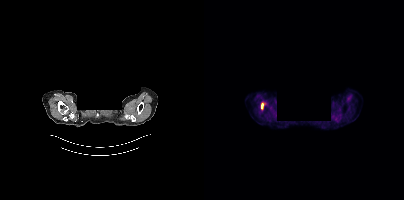
Coordinates are pixels of the whole 404×200 image, on the PET (right) panel. PSMA-avid tumor lesion bounding box (x0,y0,x1,y1): [261,103,263,108]. Facial anatomy redacted by setting a rectangular region of the head to black. Paired axial CT (left) and PSMA PET (right), [18F]PSMA-1007 tracer. Acquired on Siemens Biograph mCT Flow 20. Slice position z = -1002 mm.